modality: PSMA PET/CT | tracer: 68Ga-PSMA | view: axial
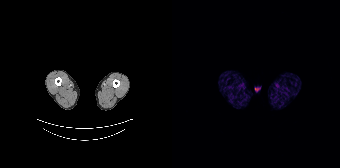
No tumor lesions annotated on this slice.